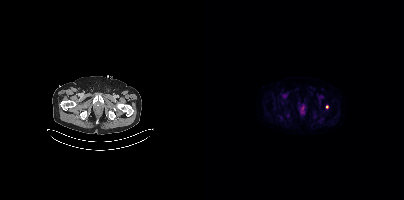
{"modality":"PSMA PET/CT","view":"axial","tracer":"18F-PSMA","image_size":[404,200],"boxes_on":"pet_panel","coord_format":"x0,y0,x1,y1","lesion_bboxes":[],"small_foci_centers":[[327,106]]}